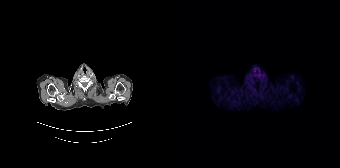
{"modality":"PSMA PET/CT","view":"axial","tracer":"68Ga","image_size":[340,168],"boxes_on":"pet_panel","coord_format":"x0,y0,x1,y1","psma_avid_lesions":false}